Paired axial CT (left) and PSMA PET (right), 68Ga tracer. Acquired on Siemens Biograph mCT Flow 20. Slice 266 of 393. PET matrix 200×200, 4.1 mm in-plane voxel size.
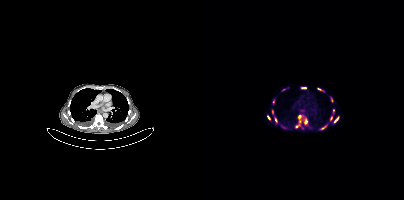
Coordinates are pixels of the whole 404×200 image, on the PET (right) panel. (showing 14 of 17 foci) PSMA-avid tumor lesion bounding boxes (x1, y1, x2, y2): x1=298 y1=115 x2=301 y2=122 | x1=304 y1=119 x2=307 y2=124 | x1=334 y1=117 x2=338 y2=122 | x1=322 y1=124 x2=327 y2=129 | x1=317 y1=88 x2=323 y2=91 | x1=302 y1=87 x2=306 y2=88 | x1=331 y1=98 x2=333 y2=102 | x1=273 y1=99 x2=274 y2=103. Small PSMA-avid foci (2 to 4 PET voxels across) near (center x, center y): (297, 125) | (268, 117) | (275, 119) | (283, 89) | (331, 118) | (333, 110).